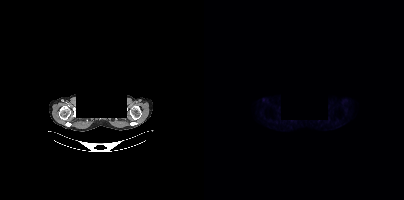
Privacy masking over the head, with the pixels inside a rectangle set to black. Paired axial CT (left) and PSMA PET (right), 18F-PSMA tracer. Negative for PSMA-avid disease on this slice.